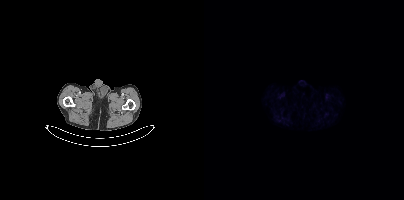
{"modality":"PSMA PET/CT","view":"axial","tracer":"[18F]PSMA-1007","image_size":[404,200],"boxes_on":"pet_panel","coord_format":"x0,y0,x1,y1","psma_avid_lesions":false}